Paired axial CT (left) and PSMA PET (right), 18F-PSMA tracer. Acquired on Siemens Biograph mCT Flow 20. Slice position z = -1459 mm.
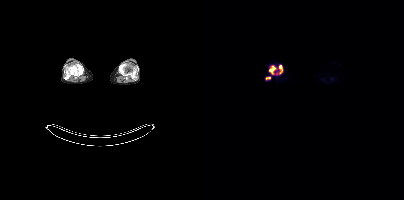
Coordinates are pixels of the whole 404×200 image, on the PET (right) panel. PSMA-avid tumor lesion bounding boxes (partial; 1 more focus not listed):
| # | x0 | y0 | x1 | y1 |
|---|---|---|---|---|
| 1 | 269 | 66 | 276 | 73 |
| 2 | 279 | 65 | 282 | 73 |
| 3 | 265 | 76 | 270 | 79 |